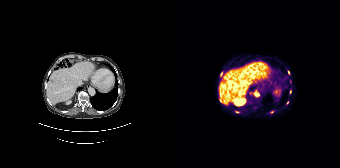
{"modality":"PSMA PET/CT","view":"axial","tracer":"[68Ga]Ga-PSMA-11","image_size":[340,168],"boxes_on":"pet_panel","coord_format":"x0,y0,x1,y1","lesion_bboxes":[[249,90,259,96],[220,72,222,76]],"small_foci_centers":[[220,100],[271,112],[290,81],[237,111],[288,72],[290,92],[287,102]]}